Paired axial CT (left) and PSMA PET (right), 68Ga tracer. Slice 138 of 373.
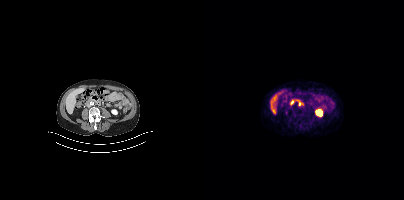
Coordinates are pixels of the whole 404×200 image, on the PET (right) panel. PSMA-avid tumor lesion bounding boxes:
| # | x0 | y0 | x1 | y1 |
|---|---|---|---|---|
| 1 | 290 | 100 | 294 | 105 |
Small PSMA-avid focus (2 to 4 PET voxels across) near (center x, center y): (299, 103).